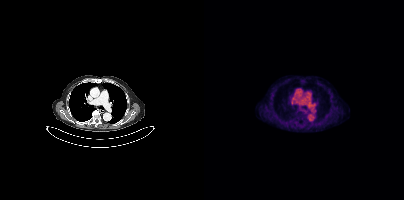
Findings: No PSMA-avid tumor lesions on this slice.
- Left: CT. Right: PSMA PET, same axial level, 18F-PSMA tracer
- slice position z = -1198 mm